Two-panel axial: CT | PSMA PET, [18F]PSMA-1007 tracer. Slice position z = -1453 mm. PET matrix 200×200, 4.1 mm in-plane voxel size.
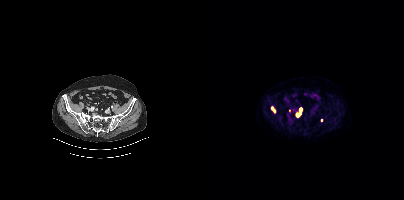
Coordinates are pixels of the whole 404×200 image, on the PET (right) panel. (showing 4 of 5 foci) PSMA-avid tumor lesion bounding boxes (x0,y0,x1,y1): [296,112,300,116]; [271,107,275,112]. Small PSMA-avid foci (2 to 4 PET voxels across) near (center x, center y): (300, 109); (321, 120).